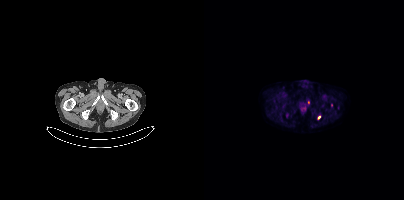
Coordinates are pixels of the whole 404×200 image, on the PET (right) panel. (showing 2 of 3 foci) Small PSMA-avid foci (2 to 4 PET voxels across) near (center x, center y): (319, 117) | (308, 102). Left: CT. Right: PSMA PET, same axial level, 18F-PSMA tracer. Slice position z = -308 mm.